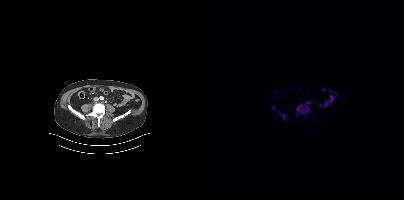
Coordinates are pixels of the whole 404×200 image, on the PET (right) panel. PSMA-avid tumor lesion bounding boxes:
| # | x0 | y0 | x1 | y1 |
|---|---|---|---|---|
| 1 | 297 | 102 | 310 | 113 |
| 2 | 282 | 114 | 285 | 119 |
Small PSMA-avid focus (2 to 4 PET voxels across) near (center x, center y): (273, 107).
Two-panel axial: CT | PSMA PET, 18F-PSMA tracer. Acquired on Siemens Biograph mCT Flow 20. Slice 149 of 395. PET matrix 200×200, 4.1 mm in-plane voxel size.